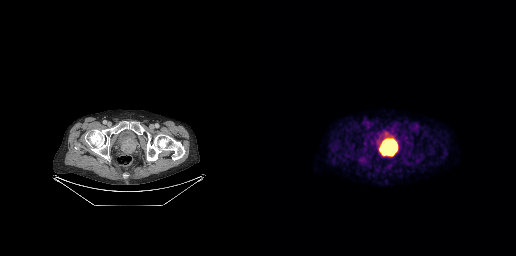
Left: CT. Right: PSMA PET, same axial level, 18F-PSMA tracer. Slice position z = -866 mm. PET matrix 256×256, 2.7 mm in-plane voxel size. Coordinates are pixels of the whole 516×256 image, on the PET (right) panel. PSMA-avid tumor lesion bounding box (x0, y0)-(x1, y1): (380, 140)-(395, 154).